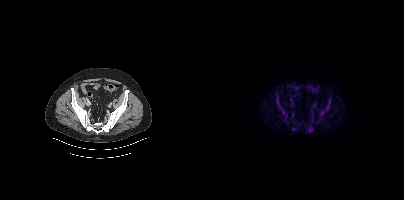
Coordinates are pixels of the whole 404×200 image, on the PET (right) panel. PSMA-avid tumor lesion bounding boxes:
| # | x0 | y0 | x1 | y1 |
|---|---|---|---|---|
| 1 | 280 | 108 | 287 | 121 |
| 2 | 308 | 126 | 313 | 132 |
| 3 | 327 | 97 | 331 | 106 |
| 4 | 323 | 107 | 328 | 113 |
| 5 | 309 | 117 | 314 | 122 |
| 6 | 276 | 97 | 279 | 103 |
| 7 | 292 | 121 | 296 | 125 |
| 8 | 292 | 127 | 296 | 130 |
Paired axial CT (left) and PSMA PET (right), 18F tracer. Acquired on Siemens Biograph mCT Flow 20. PET matrix 200×200, 4.1 mm in-plane voxel size.